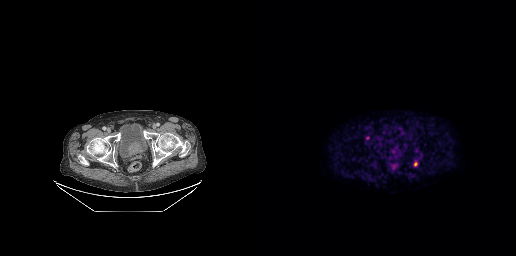
Findings: Coordinates are pixels of the whole 516×256 image, on the PET (right) panel. PSMA-avid tumor lesion bounding box (x0, y0)-(x1, y1): (414, 162)-(417, 166).
Technique: Left: CT. Right: PSMA PET, same axial level, 18F-PSMA tracer. acquired on GE Discovery 690. slice position z = -719 mm. PET matrix 256×256, 2.7 mm in-plane voxel size.